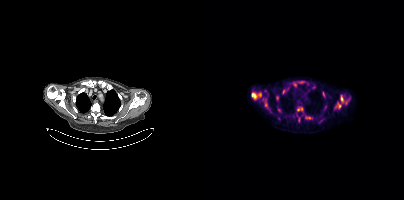
Findings: Coordinates are pixels of the whole 404×200 image, on the PET (right) panel. (showing 8 of 14 foci) PSMA-avid tumor lesion bounding boxes (x0,y0,x1,y1): [251,93,261,99]; [335,102,341,108]; [340,95,343,102]; [264,103,268,108]; [306,117,310,118]. Small PSMA-avid foci (2 to 4 PET voxels across) near (center x, center y): (301, 82); (283, 91); (346, 102).
Technique: Paired axial CT (left) and PSMA PET (right), 18F tracer.